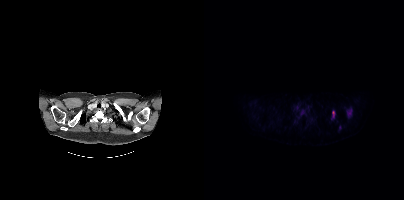
Coordinates are pixels of the whole 404×200 image, on the PET (right) panel. (showing 3 of 4 foci) PSMA-avid tumor lesion bounding boxes (x0, y0)-(x1, y1): (347, 110)-(351, 115) / (332, 111)-(334, 115). Small PSMA-avid focus (2 to 4 PET voxels across) near (center x, center y): (339, 127).